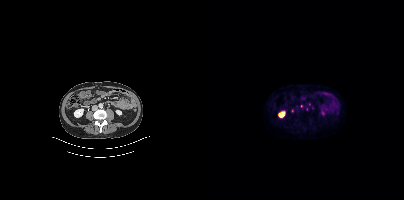
Two-panel axial: CT | PSMA PET, [18F]PSMA-1007 tracer. Acquired on Siemens Biograph mCT Flow 20. Coordinates are pixels of the whole 404×200 image, on the PET (right) panel. (showing 1 of 2 foci) Small PSMA-avid focus (2 to 4 PET voxels across) near (center x, center y): (301, 105).